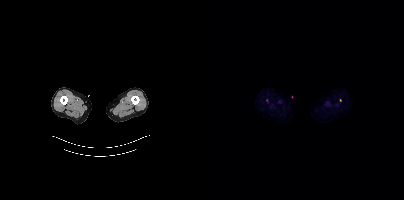
Coordinates are pixels of the whole 404×200 image, on the PET (right) panel. Small PSMA-avid foci (2 to 4 PET voxels across) near (center x, center y): (266, 100) | (340, 99).